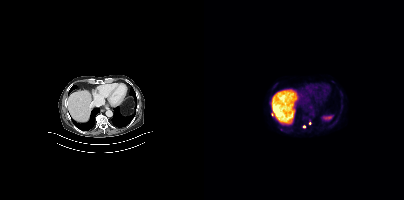
{"modality":"PSMA PET/CT","view":"axial","tracer":"18F","image_size":[404,200],"boxes_on":"pet_panel","coord_format":"x0,y0,x1,y1","partial":true,"lesion_bboxes":[]}